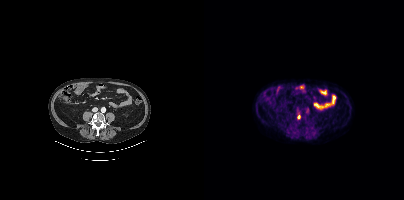
{"modality":"PSMA PET/CT","view":"axial","tracer":"[18F]PSMA-1007","image_size":[404,200],"boxes_on":"pet_panel","coord_format":"x0,y0,x1,y1","lesion_bboxes":[],"small_foci_centers":[[298,116]]}